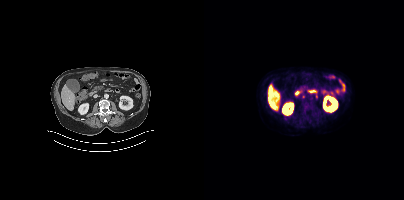
Coordinates are pixels of the whole 404×200 image, on the PET (right) panel. Small PSMA-avid focus (2 to 4 PET voxels across) near (center x, center y): (303, 96).